Paired axial CT (left) and PSMA PET (right), 68Ga-PSMA tracer. Acquired on Siemens Biograph mCT Flow 20. Slice position z = -1338 mm.
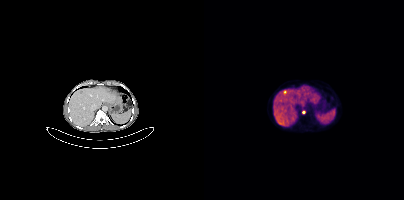
Coordinates are pixels of the whole 404×200 image, on the PET (right) panel. Small PSMA-avid focus (2 to 4 PET voxels across) near (center x, center y): (303, 112).